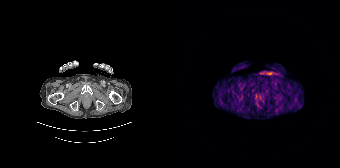
Left: CT. Right: PSMA PET, same axial level, 68Ga-PSMA tracer. Acquired on Siemens Biograph 64-4R TruePoint. PET matrix 168×168, 4.1 mm in-plane voxel size. Negative for PSMA-avid disease on this slice.